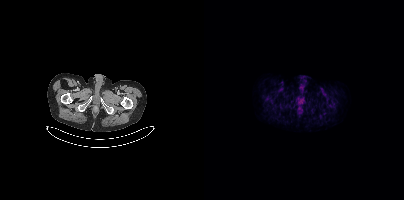
Negative for PSMA-avid disease on this slice.
modality: PSMA PET/CT | tracer: 18F | view: axial | PET matrix: 200×200